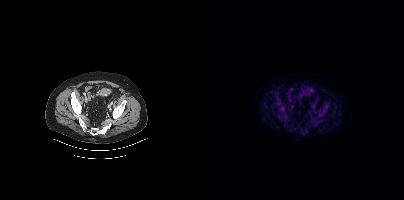
{"modality":"PSMA PET/CT","view":"axial","tracer":"18F-PSMA","image_size":[404,200],"boxes_on":"pet_panel","coord_format":"x0,y0,x1,y1","psma_avid_lesions":false}